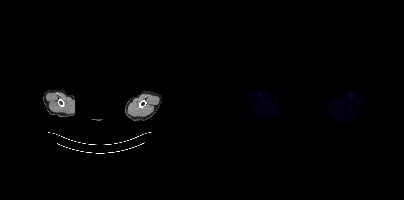
Left: CT. Right: PSMA PET, same axial level, [18F]PSMA-1007 tracer. Slice 370 of 411. PET matrix 200×200, 4.1 mm in-plane voxel size. Face de-identified by blanking a block of the head. No PSMA-avid tumor lesions on this slice.